Left: CT. Right: PSMA PET, same axial level, [18F]PSMA-1007 tracer. Acquired on Siemens Biograph mCT Flow 20.
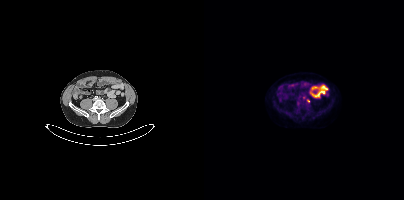
Coordinates are pixels of the whole 404×200 image, on the PET (right) panel. (showing 1 of 2 foci) Small PSMA-avid focus (2 to 4 PET voxels across) near (center x, center y): (308, 101).